Technique: Paired axial CT (left) and PSMA PET (right), 18F tracer. acquired on Siemens Biograph mCT Flow 20.
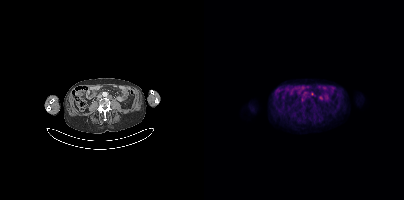
Findings: Coordinates are pixels of the whole 404×200 image, on the PET (right) panel. (showing 1 of 2 foci) PSMA-avid tumor lesion bounding box (x0,y0,x1,y1): [301,97,304,101].